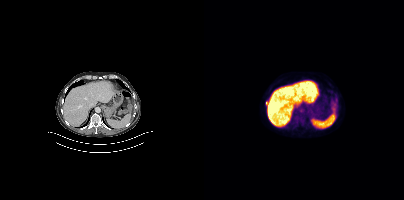
Two-panel axial: CT | PSMA PET, [18F]PSMA-1007 tracer. Acquired on Siemens Biograph mCT Flow 20. Only PSMA-avid lesion pieces thinner than 2 PET voxels on this slice (not listed).